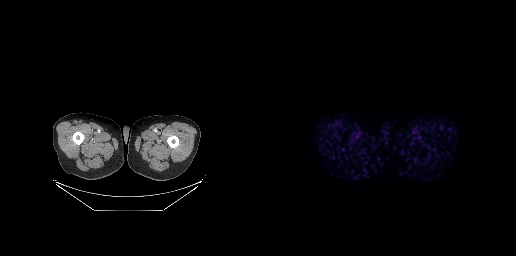
modality: PSMA PET/CT | tracer: 68Ga | view: axial | PET matrix: 256×256
This slice has no annotated PSMA-avid lesion.